- Left: CT. Right: PSMA PET, same axial level, 18F tracer
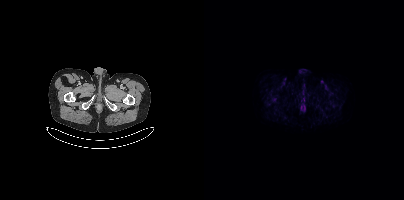
Findings: Negative for PSMA-avid disease on this slice.